Technique: Left: CT. Right: PSMA PET, same axial level, [18F]PSMA-1007 tracer. PET matrix 256×256, 2.7 mm in-plane voxel size.
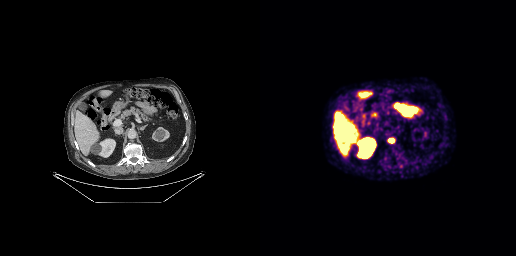
Findings: Coordinates are pixels of the whole 516×256 image, on the PET (right) panel. PSMA-avid tumor lesion bounding box (x1, y1, x2, y2): x1=388 y1=138 x2=394 y2=143.